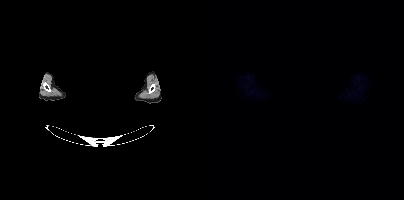
Any black rectangle over the head is a privacy mask, not anatomy.
No tumor lesions annotated on this slice.